Paired axial CT (left) and PSMA PET (right), 68Ga tracer. Slice position z = -485 mm. PET matrix 256×256, 2.7 mm in-plane voxel size.
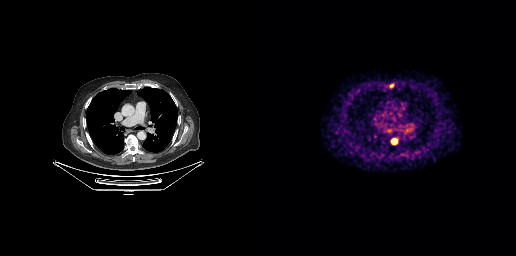
Coordinates are pixels of the whole 516×256 image, on the PET (right) panel. PSMA-avid tumor lesion bounding boxes:
| # | x0 | y0 | x1 | y1 |
|---|---|---|---|---|
| 1 | 392 | 139 | 396 | 143 |
| 2 | 389 | 83 | 394 | 88 |